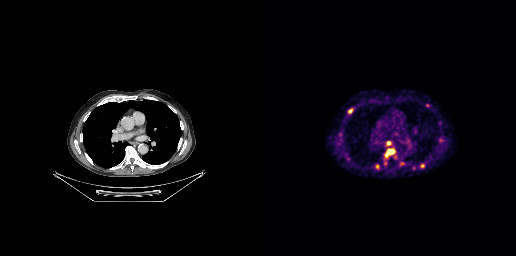
Coordinates are pixels of the whole 516×256 image, on the PET (right) panel. PSMA-avid tumor lesion bounding boxes (x0, y0)-(x1, y1): (385, 149)-(394, 156); (420, 164)-(424, 167); (375, 164)-(379, 168); (387, 141)-(390, 145); (400, 162)-(404, 165); (439, 138)-(443, 142). Small PSMA-avid foci (2 to 4 PET voxels across) near (center x, center y): (350, 110); (427, 105).